Technique: Left: CT. Right: PSMA PET, same axial level, 18F-PSMA tracer. slice 287 of 431.
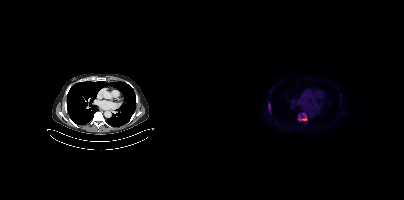
Findings: Coordinates are pixels of the whole 404×200 image, on the PET (right) panel. PSMA-avid tumor lesion bounding boxes (x0, y0)-(x1, y1): (298, 113)-(307, 120); (268, 103)-(270, 113).